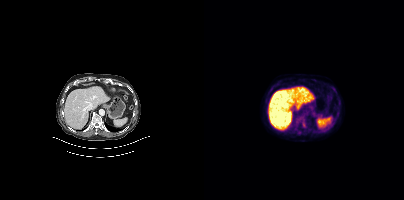
Coordinates are pixels of the whole 404×200 image, on the PET (right) panel. PSMA-avid tumor lesion bounding box (x1, y1, x2, y2): x1=302 y1=120 x2=306 y2=127.